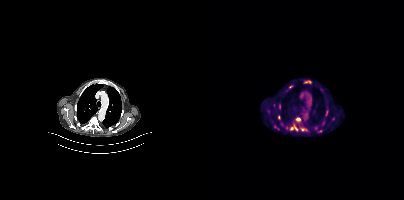
Coordinates are pixels of the whole 404×200 image, on the PET (right) panel. (showing 11 of 13 foci) PSMA-avid tumor lesion bounding boxes (x0, y0)-(x1, y1): (286, 85)-(292, 91) / (274, 125)-(279, 130) / (284, 125)-(288, 129) / (278, 115)-(280, 119) / (293, 123)-(296, 127) / (279, 104)-(280, 109). Small PSMA-avid foci (2 to 4 PET voxels across) near (center x, center y): (315, 127) / (320, 131) / (297, 121) / (268, 111) / (299, 118).
modality: PSMA PET/CT | tracer: 18F-PSMA | view: axial | PET matrix: 200×200